Technique: Two-panel axial: CT | PSMA PET, 18F-PSMA tracer. acquired on Siemens Biograph mCT Flow 20. slice 277 of 433. PET matrix 200×200, 4.1 mm in-plane voxel size.
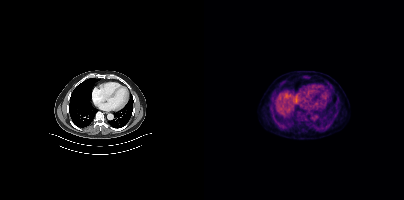
Findings: Coordinates are pixels of the whole 404×200 image, on the PET (right) panel. Small PSMA-avid focus (2 to 4 PET voxels across) near (center x, center y): (271, 108).